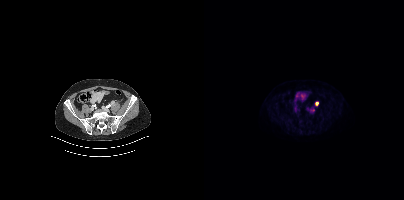
- Left: CT. Right: PSMA PET, same axial level, 18F tracer
- acquired on Siemens Biograph mCT Flow 20
- slice 122 of 442
- PET matrix 200×200, 4.1 mm in-plane voxel size
Findings: Coordinates are pixels of the whole 404×200 image, on the PET (right) panel. PSMA-avid tumor lesion bounding box (x1, y1, x2, y2): x1=315 y1=101 x2=318 y2=105. Small PSMA-avid focus (2 to 4 PET voxels across) near (center x, center y): (313, 109).